Left: CT. Right: PSMA PET, same axial level, 18F tracer. Slice position z = -1077 mm.
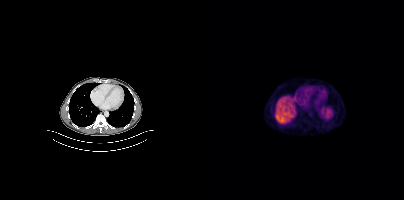
No tumor lesions annotated on this slice.